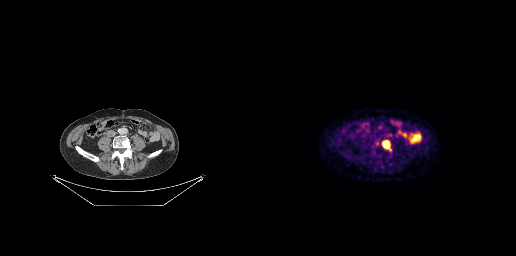
Technique: Two-panel axial: CT | PSMA PET, [18F]PSMA-1007 tracer. acquired on GE Discovery 690. slice position z = -647 mm. PET matrix 256×256, 2.7 mm in-plane voxel size.
Findings: Coordinates are pixels of the whole 516×256 image, on the PET (right) panel. PSMA-avid tumor lesion bounding boxes (x0, y0)-(x1, y1): (382, 140)-(391, 151) | (375, 141)-(379, 145). Small PSMA-avid focus (2 to 4 PET voxels across) near (center x, center y): (388, 135).